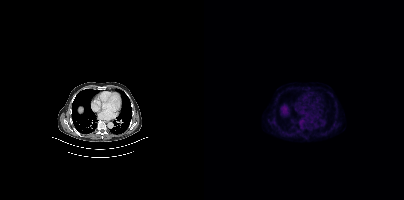
- Two-panel axial: CT | PSMA PET, [18F]PSMA-1007 tracer
- slice position z = -1102 mm
Findings: Negative for PSMA-avid disease on this slice.